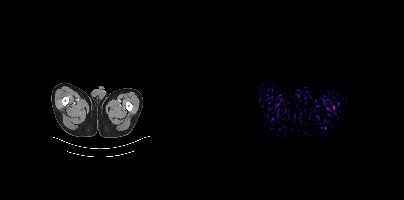
Two-panel axial: CT | PSMA PET, 18F tracer. Acquired on Siemens Biograph mCT Flow 20. PET matrix 200×200, 4.1 mm in-plane voxel size. This slice has no annotated PSMA-avid lesion.